Two-panel axial: CT | PSMA PET, 18F-PSMA tracer.
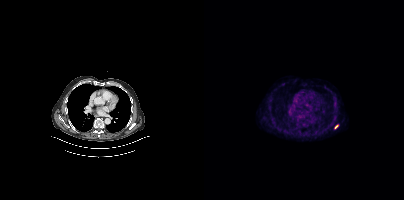
Coordinates are pixels of the whole 404×200 image, on the PET (right) panel. Small PSMA-avid focus (2 to 4 PET voxels across) near (center x, center y): (336, 126).